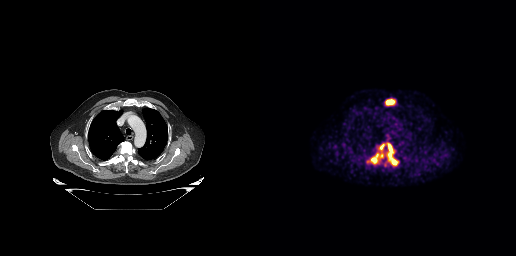
Findings: Coordinates are pixels of the whole 516×256 image, on the PET (right) panel. (showing 2 of 3 foci) PSMA-avid tumor lesion bounding boxes (x0, y0)-(x1, y1): (367, 142)-(399, 166); (385, 98)-(395, 105).
Technique: Two-panel axial: CT | PSMA PET, [68Ga]Ga-PSMA-11 tracer. PET matrix 256×256, 2.7 mm in-plane voxel size.